A black rectangle in this scan is a privacy mask, not anatomy.
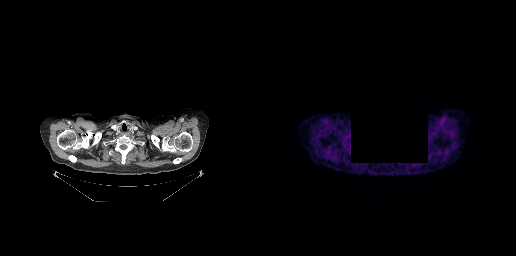
No PSMA-avid tumor lesions on this slice.